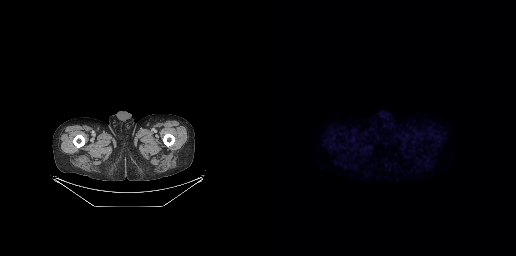
Findings: Negative for PSMA-avid disease on this slice.
Technique: Left: CT. Right: PSMA PET, same axial level, [18F]PSMA-1007 tracer. PET matrix 256×256, 2.7 mm in-plane voxel size.